Technique: Left: CT. Right: PSMA PET, same axial level, 68Ga tracer. acquired on Siemens Biograph 64-4R TruePoint.
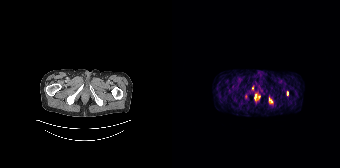
Findings: Coordinates are pixels of the whole 340×168 image, on the PET (right) panel. PSMA-avid tumor lesion bounding boxes (x1, y1, x2, y2): x1=269 y1=97 x2=272 y2=102 / x1=252 y1=86 x2=253 y2=90. Small PSMA-avid focus (2 to 4 PET voxels across) near (center x, center y): (287, 93).